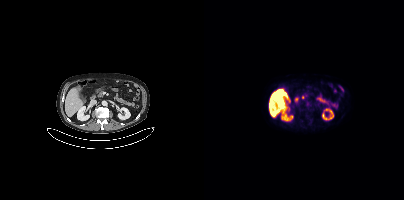
Paired axial CT (left) and PSMA PET (right), 18F-PSMA tracer. Slice position z = -782 mm. PET matrix 200×200, 4.1 mm in-plane voxel size. This slice has no annotated PSMA-avid lesion.